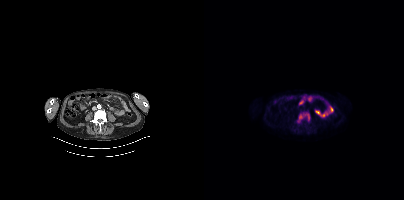
Coordinates are pixels of the whole 404×200 image, on the PET (right) panel. PSMA-avid tumor lesion bounding box (x0, y0)-(x1, y1): (297, 112)-(310, 123).
modality: PSMA PET/CT | tracer: [18F]PSMA-1007 | view: axial